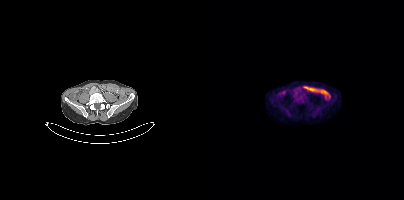
Findings: No tumor lesions annotated on this slice.
Technique: Left: CT. Right: PSMA PET, same axial level, 18F-PSMA tracer. acquired on Siemens Biograph mCT Flow 20. slice position z = -1479 mm.